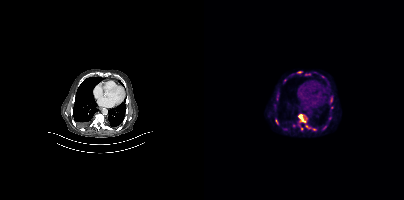
Coordinates are pixels of the whole 404×200 image, on the PET (right) panel. (showing 9 of 10 foci) PSMA-avid tumor lesion bounding boxes (x0,y0,x1,y1): [298,114,316,130]; [275,119,278,124]; [297,71,302,73]; [305,74,310,75]; [331,98,332,102]. Small PSMA-avid foci (2 to 4 PET voxels across) near (center x, center y): (302, 128); (330, 118); (284, 80); (324, 127).